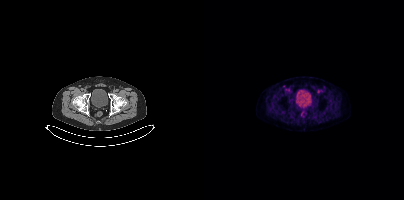
No tumor lesions annotated on this slice.
modality: PSMA PET/CT | tracer: [18F]PSMA-1007 | view: axial | PET matrix: 200×200